- Left: CT. Right: PSMA PET, same axial level, 18F tracer
- slice position z = -259 mm
- PET matrix 256×256, 2.7 mm in-plane voxel size
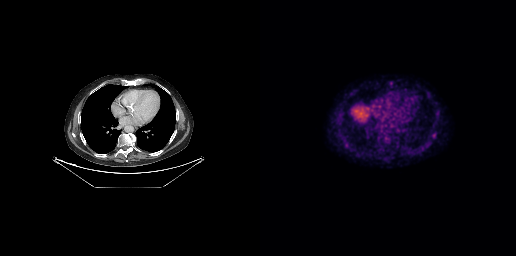
Findings: Coordinates are pixels of the whole 516×256 image, on the PET (right) panel. (showing 1 of 2 foci) Small PSMA-avid focus (2 to 4 PET voxels across) near (center x, center y): (434, 135).